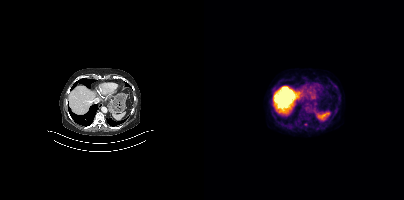
Coordinates are pixels of the whole 404×200 image, on the PET (right) panel. Small PSMA-avid focus (2 to 4 PET voxels across) near (center x, center y): (305, 124).